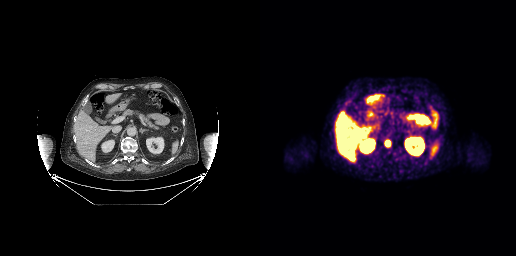
- Paired axial CT (left) and PSMA PET (right), 18F tracer
- slice position z = -530 mm
- PET matrix 256×256, 2.7 mm in-plane voxel size
Findings: Coordinates are pixels of the whole 516×256 image, on the PET (right) panel. PSMA-avid tumor lesion bounding box (x1, y1, x2, y2): x1=384 y1=139 x2=391 y2=147.